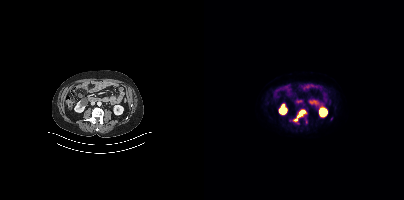
Technique: Left: CT. Right: PSMA PET, same axial level, 18F-PSMA tracer. slice position z = -1270 mm.
Findings: Coordinates are pixels of the whole 404×200 image, on the PET (right) panel. PSMA-avid tumor lesion bounding box (x0,y0,x1,y1): [294,110,305,121].